Paired axial CT (left) and PSMA PET (right), 68Ga tracer. PET matrix 256×256, 2.7 mm in-plane voxel size.
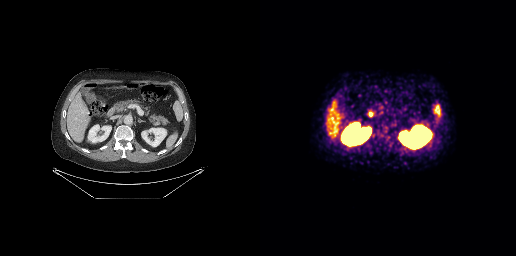
No PSMA-avid tumor lesions on this slice.